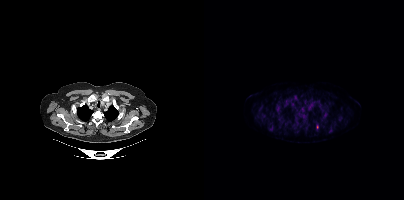
Coordinates are pixels of the whole 404×200 image, on the PET (right) panel. (showing 12 of 15 foci) PSMA-avid tumor lesion bounding boxes (x0, y0)-(x1, y1): (299, 113)-(305, 118) | (276, 107)-(280, 111) | (321, 113)-(327, 118) | (284, 101)-(288, 105). Small PSMA-avid foci (2 to 4 PET voxels across) near (center x, center y): (295, 97) | (317, 126) | (279, 119) | (312, 98) | (321, 107) | (271, 130) | (287, 98) | (327, 110). Left: CT. Right: PSMA PET, same axial level, 18F-PSMA tracer. Acquired on Siemens Biograph mCT Flow 20.